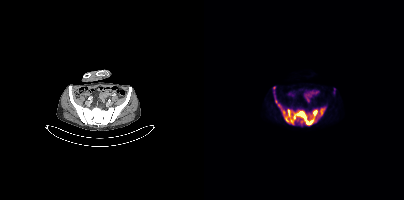
modality: PSMA PET/CT | tracer: [18F]PSMA-1007 | view: axial | PET matrix: 200×200
Coordinates are pixels of the whole 404×200 image, on the PET (right) panel. (showing 2 of 5 foci) PSMA-avid tumor lesion bounding box (x0, y0)-(x1, y1): (274, 95)-(325, 125). Small PSMA-avid focus (2 to 4 PET voxels across) near (center x, center y): (274, 87).